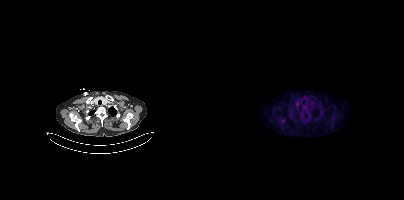
Coordinates are pixels of the whole 404×200 image, on the PET (right) panel. Small PSMA-avid focus (2 to 4 PET voxels across) near (center x, center y): (297, 103).
modality: PSMA PET/CT | tracer: 18F-PSMA | view: axial